Left: CT. Right: PSMA PET, same axial level, 18F-PSMA tracer.
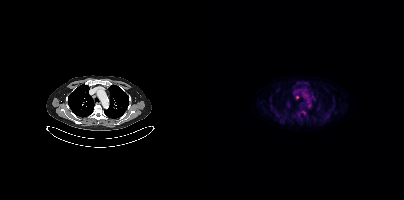
Coordinates are pixels of the whole 404×200 image, on the PET (right) panel. PSMA-avid tumor lesion bounding box (x0,y0,x1,y1): [300,111,305,114]. Small PSMA-avid foci (2 to 4 PET voxels across) near (center x, center y): (297, 97), (298, 114).